Technique: Two-panel axial: CT | PSMA PET, 18F-PSMA tracer. PET matrix 200×200, 4.1 mm in-plane voxel size.
Note: A rectangular block over the head has been blanked out for de-identification.
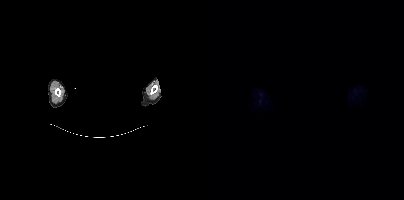
Findings: No tumor lesions annotated on this slice.